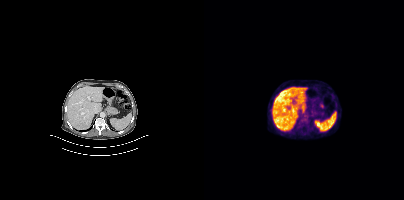
{"modality":"PSMA PET/CT","view":"axial","tracer":"18F","image_size":[404,200],"boxes_on":"pet_panel","coord_format":"x0,y0,x1,y1","psma_avid_lesions":false}